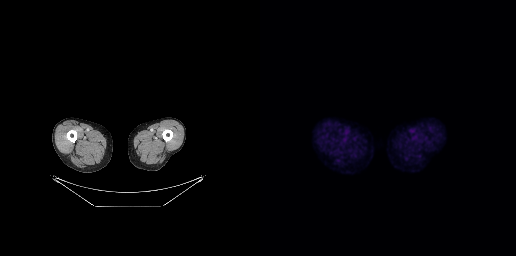
Findings: No tumor lesions annotated on this slice.
Technique: Left: CT. Right: PSMA PET, same axial level, 18F-PSMA tracer. acquired on GE Discovery 690.